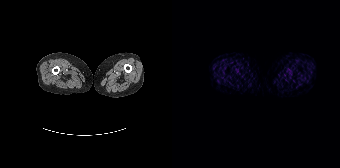
No PSMA-avid tumor lesions on this slice. Left: CT. Right: PSMA PET, same axial level, 68Ga-PSMA tracer. PET matrix 168×168, 4.1 mm in-plane voxel size.